Technique: Paired axial CT (left) and PSMA PET (right), 18F-PSMA tracer.
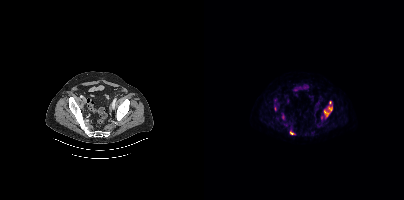
Findings: Coordinates are pixels of the whole 404×200 image, on the PET (right) panel. (showing 3 of 4 foci) PSMA-avid tumor lesion bounding boxes (x0, y0)-(x1, y1): (324, 106)-(332, 117); (290, 131)-(294, 134). Small PSMA-avid focus (2 to 4 PET voxels across) near (center x, center y): (330, 102).